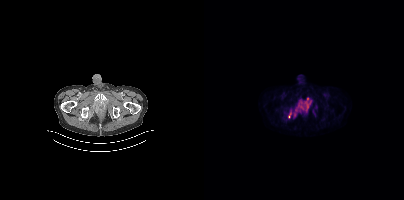
Two-panel axial: CT | PSMA PET, [18F]PSMA-1007 tracer. PET matrix 200×200, 4.1 mm in-plane voxel size.
Coordinates are pixels of the whole 404×200 image, on the PET (right) panel. PSMA-avid tumor lesion bounding boxes:
| # | x0 | y0 | x1 | y1 |
|---|---|---|---|---|
| 1 | 288 | 97 | 311 | 118 |